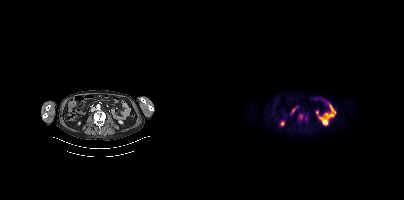
{"modality":"PSMA PET/CT","view":"axial","tracer":"18F-PSMA","image_size":[404,200],"boxes_on":"pet_panel","coord_format":"x0,y0,x1,y1","lesion_bboxes":[[298,113,307,120]]}